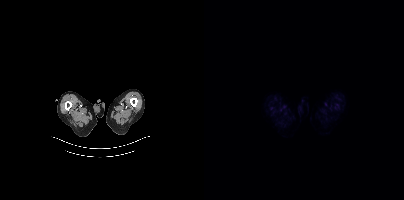
modality: PSMA PET/CT | tracer: 18F | view: axial | PET matrix: 200×200
No PSMA-avid tumor lesions on this slice.